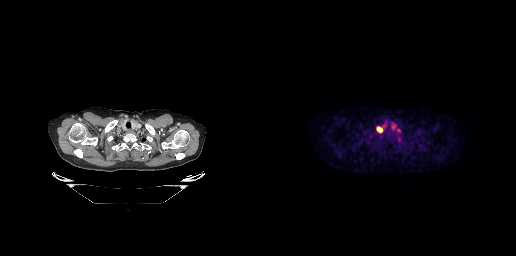
Coordinates are pixels of the whole 516×256 image, on the PET (right) panel. PSMA-avid tumor lesion bounding box (x0,y0,x1,y1): [377,127,382,132]. Left: CT. Right: PSMA PET, same axial level, [18F]PSMA-1007 tracer. PET matrix 256×256, 2.7 mm in-plane voxel size.